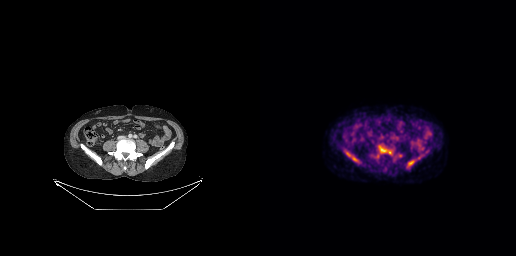
modality: PSMA PET/CT | tracer: 18F-PSMA | view: axial | PET matrix: 256×256
Coordinates are pixels of the whole 516×256 image, on the PET (right) panel. PSMA-avid tumor lesion bounding boxes (x1, y1, x2, y2): x1=408 y1=160 x2=414 y2=166; x1=380 y1=147 x2=386 y2=151; x1=353 y1=157 x2=357 y2=160. Small PSMA-avid focus (2 to 4 PET voxels across) near (center x, center y): (389, 152).